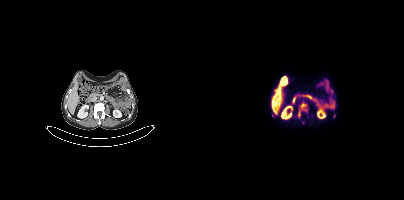
Paired axial CT (left) and PSMA PET (right), [18F]PSMA-1007 tracer. Slice 169 of 403. PET matrix 200×200, 4.1 mm in-plane voxel size.
Coordinates are pixels of the whole 404×200 image, on the PET (right) panel. PSMA-avid tumor lesion bounding boxes:
| # | x0 | y0 | x1 | y1 |
|---|---|---|---|---|
| 1 | 297 | 102 | 307 | 117 |